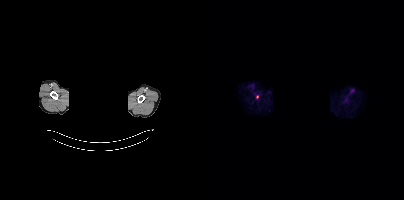
modality: PSMA PET/CT | tracer: [18F]PSMA-1007 | view: axial | PET matrix: 200×200 | deidentification: rectangular block over head set to black
Coordinates are pixels of the whole 404×200 image, on the PET (right) panel. Small PSMA-avid focus (2 to 4 PET voxels across) near (center x, center y): (257, 97).